Left: CT. Right: PSMA PET, same axial level, 18F tracer. Slice 451 of 454. The head region is masked for de-identification.
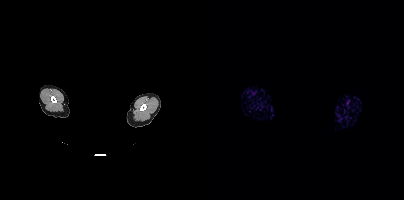
No PSMA-avid tumor lesions on this slice.